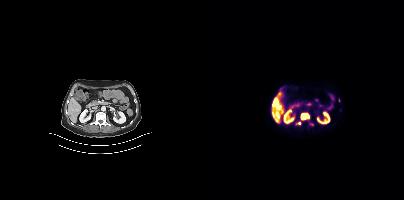
Two-panel axial: CT | PSMA PET, [18F]PSMA-1007 tracer. PET matrix 200×200, 4.1 mm in-plane voxel size.
Coordinates are pixels of the whole 404×200 image, on the PET (right) panel. PSMA-avid tumor lesion bounding boxes (partial; 1 more focus not listed):
| # | x0 | y0 | x1 | y1 |
|---|---|---|---|---|
| 1 | 301 | 113 | 309 | 119 |
| 2 | 309 | 123 | 313 | 125 |
| 3 | 296 | 122 | 300 | 124 |
Small PSMA-avid focus (2 to 4 PET voxels across) near (center x, center y): (275, 102).